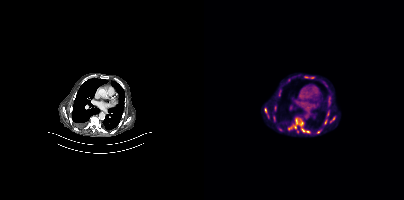
Coordinates are pixels of the whole 404×200 image, on the PET (right) panel. (showing 10 of 11 foci) PSMA-avid tumor lesion bounding boxes (x0,y0,x1,y1): [288,118,304,131]; [264,107,269,118]; [328,95,331,100]; [274,106,276,110]; [273,116,275,120]; [330,117,334,122]; [324,120,326,124]. Small PSMA-avid foci (2 to 4 PET voxels across) near (center x, center y): (279, 91); (327, 113); (307, 131).